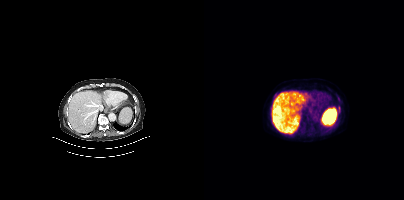
Only PSMA-avid lesion pieces thinner than 2 PET voxels on this slice (not listed).